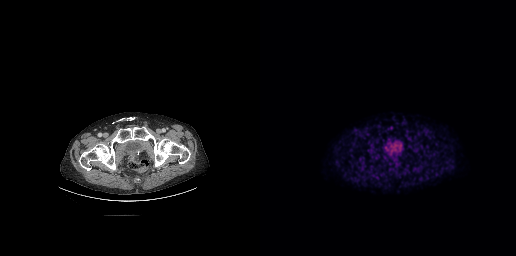
Coordinates are pixels of the whole 516×256 image, on the PET (right) panel. Small PSMA-avid focus (2 to 4 PET voxels across) near (center x, center y): (390, 127). Paired axial CT (left) and PSMA PET (right), 18F-PSMA tracer. Acquired on GE Discovery 690. PET matrix 256×256, 2.7 mm in-plane voxel size.